- Left: CT. Right: PSMA PET, same axial level, 18F tracer
- acquired on Siemens Biograph mCT Flow 20
- slice position z = -1596 mm
- PET matrix 200×200, 4.1 mm in-plane voxel size
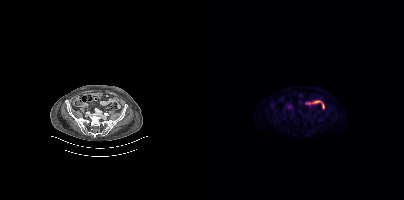
Findings: This slice has no annotated PSMA-avid lesion.